modality: PSMA PET/CT | tracer: [18F]PSMA-1007 | view: axial | PET matrix: 200×200
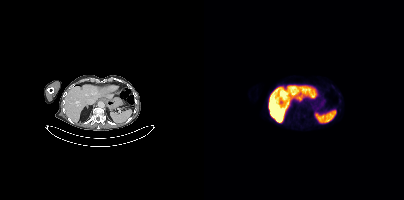
No PSMA-avid tumor lesions on this slice.